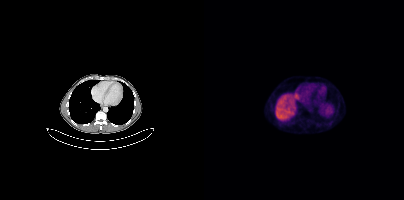
Negative for PSMA-avid disease on this slice.